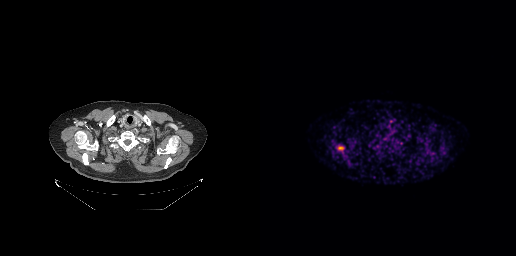
Coordinates are pixels of the whole 516×256 image, on the PET (right) panel. PSMA-avid tumor lesion bounding box (x0,y0,x1,y1): [337,145,344,151].